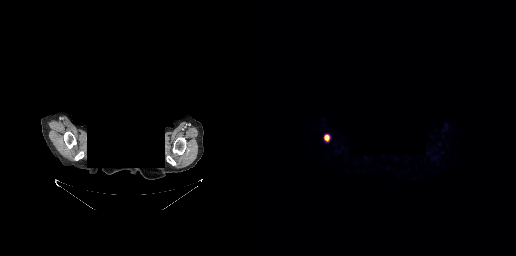
{"modality":"PSMA PET/CT","view":"axial","tracer":"[68Ga]Ga-PSMA-11","image_size":[516,256],"boxes_on":"pet_panel","coord_format":"x0,y0,x1,y1","redaction":"face masked with black rectangle","lesion_bboxes":[[325,135,328,140]]}